Technique: Paired axial CT (left) and PSMA PET (right), 68Ga tracer. acquired on Siemens Biograph mCT Flow 20. slice 168 of 409. PET matrix 200×200, 4.1 mm in-plane voxel size.
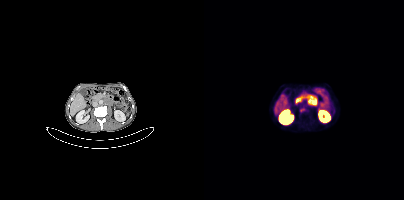
Findings: Coordinates are pixels of the whole 404×200 image, on the PET (right) panel. PSMA-avid tumor lesion bounding boxes (x0,y0,x1,y1): [304,95,317,105] [300,108,304,111].